Paired axial CT (left) and PSMA PET (right), 68Ga-PSMA tracer. PET matrix 168×168, 4.1 mm in-plane voxel size.
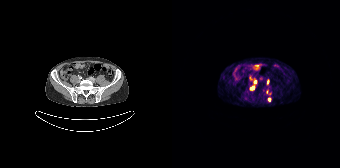
Coordinates are pixels of the whole 340×168 image, on the PET (right) panel. Small PSMA-avid foci (2 to 4 PET voxels across) near (center x, center y): (269, 99) | (268, 81) | (255, 81) | (252, 88).